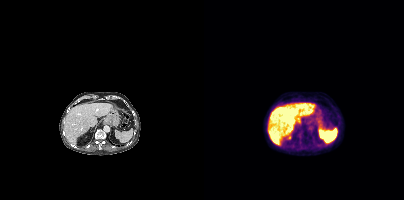
Findings: Coordinates are pixels of the whole 404×200 image, on the PET (right) panel. Small PSMA-avid focus (2 to 4 PET voxels across) near (center x, center y): (300, 133).
- Paired axial CT (left) and PSMA PET (right), 18F-PSMA tracer